Technique: Left: CT. Right: PSMA PET, same axial level, 18F-PSMA tracer. slice 48 of 263.
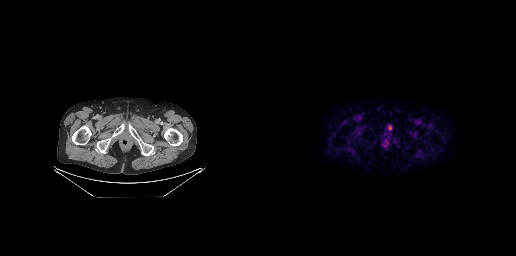
Findings: Coordinates are pixels of the whole 516×256 image, on the PET (right) panel. Small PSMA-avid focus (2 to 4 PET voxels across) near (center x, center y): (390, 127).